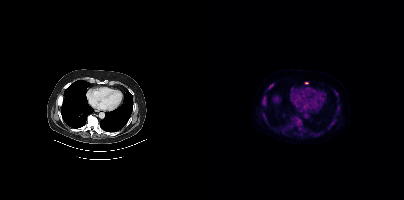
Findings: Coordinates are pixels of the whole 404×200 image, on the PET (right) panel. PSMA-avid tumor lesion bounding boxes (x1, y1, x2, y2): x1=262 y1=98 x2=265 y2=105 | x1=268 y1=84 x2=273 y2=88. Small PSMA-avid focus (2 to 4 PET voxels across) near (center x, center y): (306, 82).
- Paired axial CT (left) and PSMA PET (right), [18F]PSMA-1007 tracer
- acquired on Siemens Biograph mCT Flow 20
- slice 290 of 462
- PET matrix 200×200, 4.1 mm in-plane voxel size